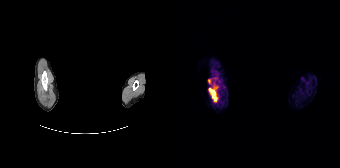
Technique: Two-panel axial: CT | PSMA PET, 68Ga-PSMA tracer. slice position z = -90 mm. PET matrix 168×168, 4.1 mm in-plane voxel size.
Note: Privacy masking over the head, with the pixels inside a rectangle set to black.
Findings: Coordinates are pixels of the whole 340×168 image, on the PET (right) panel. PSMA-avid tumor lesion bounding boxes (x0, y0)-(x1, y1): (208, 86)-(217, 101) / (208, 79)-(211, 83).